A rectangular block over the head has been blanked out for de-identification.
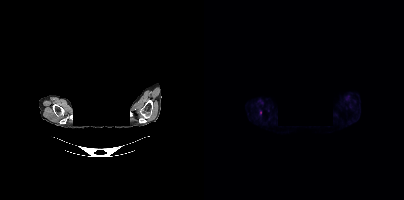
Coordinates are pixels of the whole 404×200 image, on the PET (right) panel. Small PSMA-avid focus (2 to 4 PET voxels across) near (center x, center y): (260, 112).